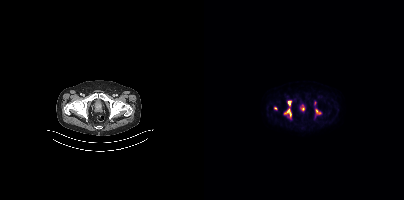
Findings: Coordinates are pixels of the whole 404×200 image, on the PET (right) panel. PSMA-avid tumor lesion bounding boxes (x0, y0)-(x1, y1): (284, 108)-(291, 117) / (315, 109)-(321, 114) / (288, 101)-(291, 105). Small PSMA-avid foci (2 to 4 PET voxels across) near (center x, center y): (302, 108) / (315, 103) / (275, 108).
- Paired axial CT (left) and PSMA PET (right), [18F]PSMA-1007 tracer
- acquired on Siemens Biograph mCT Flow 20